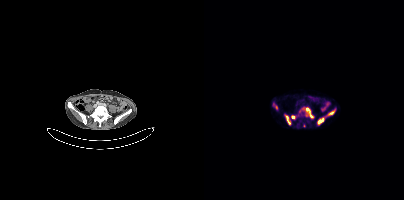
Coordinates are pixels of the whole 404×200 image, on the PET (right) panel. (showing 6 of 7 foci) PSMA-avid tumor lesion bounding boxes (x0, y0)-(x1, y1): (306, 108)-(312, 117); (318, 118)-(323, 123); (286, 116)-(290, 124); (329, 110)-(334, 114). Small PSMA-avid foci (2 to 4 PET voxels across) near (center x, center y): (293, 117); (276, 107).